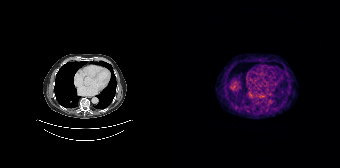
Technique: Two-panel axial: CT | PSMA PET, 68Ga tracer. acquired on Siemens Biograph 64-4R TruePoint. slice 103 of 165.
Findings: Coordinates are pixels of the whole 340×168 image, on the PET (right) panel. Small PSMA-avid focus (2 to 4 PET voxels across) near (center x, center y): (261, 96).